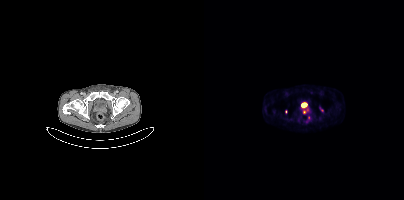
Two-panel axial: CT | PSMA PET, 68Ga-PSMA tracer. PET matrix 200×200, 4.1 mm in-plane voxel size. Coordinates are pixels of the whole 404×200 image, on the PET (right) panel. PSMA-avid tumor lesion bounding box (x0,y0,x1,y1): [303,108,309,113]. Small PSMA-avid foci (2 to 4 PET voxels across) near (center x, center y): (309, 117); (285, 111); (321, 109).